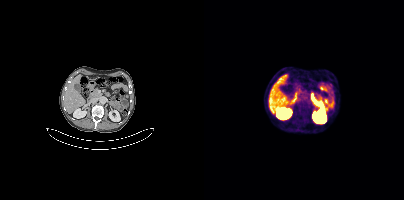
Paired axial CT (left) and PSMA PET (right), 68Ga-PSMA tracer. PET matrix 200×200, 4.1 mm in-plane voxel size. No PSMA-avid tumor lesions on this slice.